Left: CT. Right: PSMA PET, same axial level, 68Ga-PSMA tracer. Slice 190 of 195. A rectangle over the head was blacked out to remove identifiable facial features.
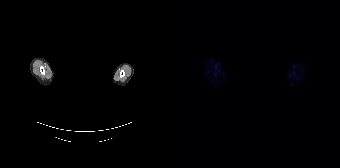
Negative for PSMA-avid disease on this slice.